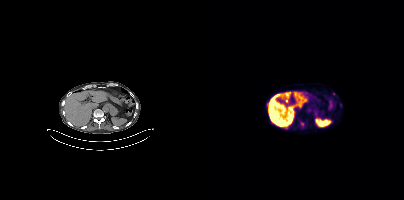
Technique: Paired axial CT (left) and PSMA PET (right), 18F-PSMA tracer.
Findings: Coordinates are pixels of the whole 404×200 image, on the PET (right) panel. (showing 1 of 2 foci) Small PSMA-avid focus (2 to 4 PET voxels across) near (center x, center y): (302, 123).